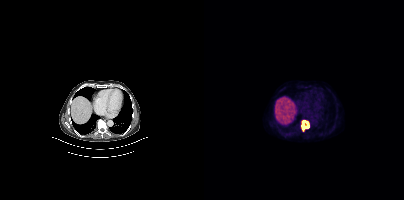
Coordinates are pixels of the whole 404×200 image, on the PET (right) panel. PSMA-avid tumor lesion bounding box (x0, y0)-(x1, y1): (301, 120)-(309, 131).